Two-panel axial: CT | PSMA PET, 18F tracer. Acquired on Siemens Biograph mCT Flow 20. Slice 106 of 395. PET matrix 200×200, 4.1 mm in-plane voxel size.
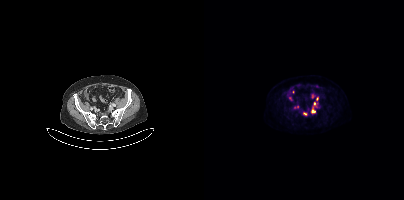
Coordinates are pixels of the whole 404×200 image, on the PET (right) panel. PSMA-avid tumor lesion bounding boxes (partial; 2 more foci not listed):
| # | x0 | y0 | x1 | y1 |
|---|---|---|---|---|
| 1 | 311 | 109 | 315 | 112 |
Small PSMA-avid foci (2 to 4 PET voxels across) near (center x, center y): (314, 103); (304, 114); (297, 106); (294, 107).